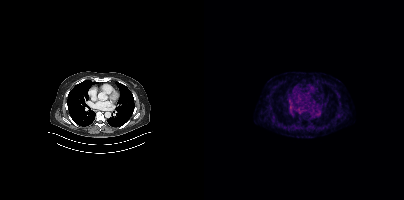
Left: CT. Right: PSMA PET, same axial level, 68Ga tracer. PET matrix 200×200, 4.1 mm in-plane voxel size. This slice has no annotated PSMA-avid lesion.